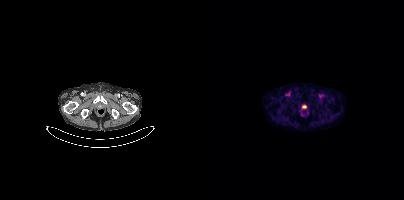
Technique: Paired axial CT (left) and PSMA PET (right), [18F]PSMA-1007 tracer. PET matrix 200×200, 4.1 mm in-plane voxel size.
Findings: Coordinates are pixels of the whole 404×200 image, on the PET (right) panel. Small PSMA-avid focus (2 to 4 PET voxels across) near (center x, center y): (304, 106).